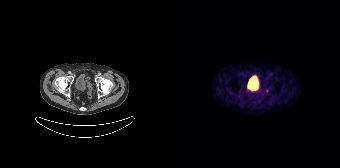
Coordinates are pixels of the whole 340×168 image, on the PET (right) panel. Small PSMA-avid focus (2 to 4 PET voxels across) near (center x, center y): (267, 90).